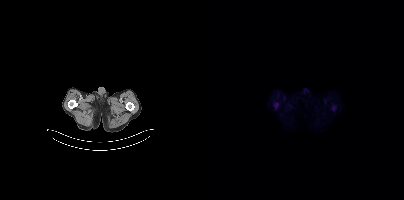
No PSMA-avid tumor lesions on this slice.